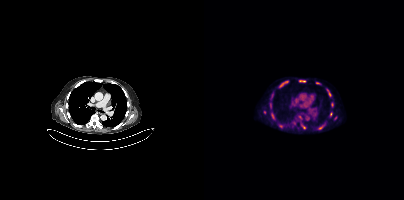
Technique: Two-panel axial: CT | PSMA PET, 18F-PSMA tracer. acquired on Siemens Biograph mCT Flow 20. slice 255 of 373.
Findings: Coordinates are pixels of the whole 404×200 image, on the PET (right) panel. (showing 10 of 13 foci) PSMA-avid tumor lesion bounding boxes (x1, y1, x2, y2): x1=279 y1=81 x2=288 y2=87 / x1=299 y1=80 x2=305 y2=82 / x1=328 y1=90 x2=331 y2=96 / x1=319 y1=125 x2=324 y2=129 / x1=301 y1=125 x2=305 y2=129 / x1=271 y1=113 x2=274 y2=118. Small PSMA-avid foci (2 to 4 PET voxels across) near (center x, center y): (317, 82) / (270, 105) / (331, 114) / (335, 117).